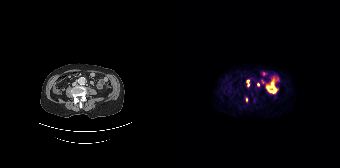
Coordinates are pixels of the whole 340×168 image, on the PET (right) panel. PSMA-avid tumor lesion bounding boxes:
| # | x0 | y0 | x1 | y1 |
|---|---|---|---|---|
| 1 | 246 | 80 | 249 | 86 |
Small PSMA-avid foci (2 to 4 PET voxels across) near (center x, center y): (258, 84); (246, 99).
Paired axial CT (left) and PSMA PET (right), [68Ga]Ga-PSMA-11 tracer. Acquired on Siemens Biograph 64-4R TruePoint.